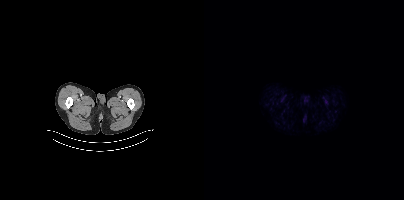
Two-panel axial: CT | PSMA PET, 18F tracer. Slice 18 of 377. PET matrix 200×200, 4.1 mm in-plane voxel size. No PSMA-avid tumor lesions on this slice.